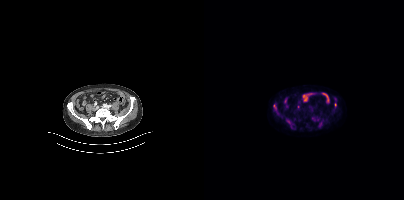
Findings: Coordinates are pixels of the whole 404×200 image, on the PET (right) panel. PSMA-avid tumor lesion bounding boxes (x1, y1, x2, y2): x1=273 y1=105 x2=276 y2=109 / x1=319 y1=122 x2=321 y2=126. Small PSMA-avid foci (2 to 4 PET voxels across) near (center x, center y): (335, 104) / (288, 123).
Technique: Left: CT. Right: PSMA PET, same axial level, 18F tracer. slice position z = -1382 mm. PET matrix 200×200, 4.1 mm in-plane voxel size.